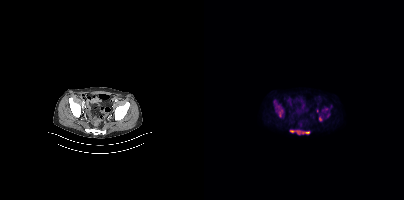
Coordinates are pixels of the whole 404×200 image, on the PET (right) panel. (showing 4 of 6 foci) PSMA-avid tumor lesion bounding boxes (x0, y0)-(x1, y1): (290, 130)-(300, 134) / (302, 131)-(309, 133) / (279, 112)-(280, 116). Small PSMA-avid focus (2 to 4 PET voxels across) near (center x, center y): (320, 118).